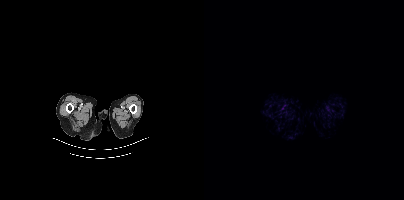
Left: CT. Right: PSMA PET, same axial level, 68Ga tracer. PET matrix 200×200, 4.1 mm in-plane voxel size. No PSMA-avid tumor lesions on this slice.